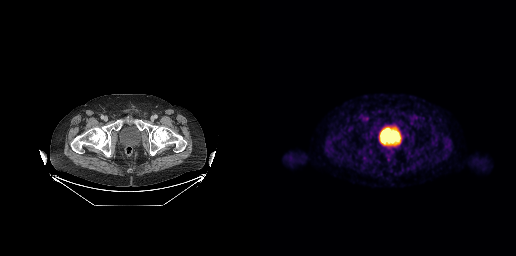
This slice has no annotated PSMA-avid lesion.